Technique: Left: CT. Right: PSMA PET, same axial level, 18F-PSMA tracer. acquired on Siemens Biograph mCT Flow 20. slice 23 of 373. PET matrix 200×200, 4.1 mm in-plane voxel size.
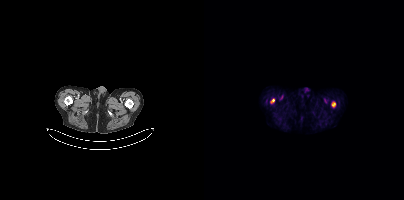
Findings: Coordinates are pixels of the whole 404×200 image, on the PET (right) panel. PSMA-avid tumor lesion bounding boxes (x0,y0,x1,y1): [270,98,274,103]; [332,102,335,106].